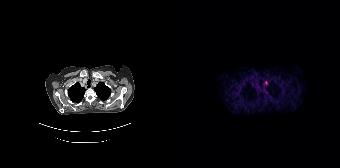
{"modality":"PSMA PET/CT","view":"axial","tracer":"68Ga","image_size":[340,168],"boxes_on":"pet_panel","coord_format":"x0,y0,x1,y1","lesion_bboxes":[],"small_foci_centers":[[265,83]]}